- Paired axial CT (left) and PSMA PET (right), 18F tracer
- acquired on Siemens Biograph mCT Flow 20
- slice position z = -24 mm
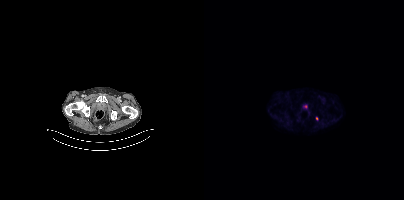
Findings: Coordinates are pixels of the whole 404×200 image, on the PET (right) panel. Small PSMA-avid focus (2 to 4 PET voxels across) near (center x, center y): (316, 118).